modality: PSMA PET/CT | tracer: 18F | view: axial | PET matrix: 200×200
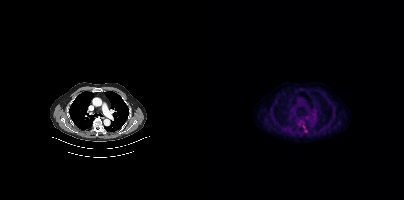
Coordinates are pixels of the whole 404×200 image, on the PET (right) panel. Small PSMA-avid foci (2 to 4 PET voxels across) near (center x, center y): (305, 130) / (303, 126).